Left: CT. Right: PSMA PET, same axial level, 18F-PSMA tracer. Acquired on Siemens Biograph mCT Flow 20. PET matrix 200×200, 4.1 mm in-plane voxel size.
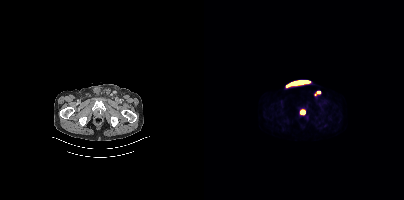
Coordinates are pixels of the whole 404×200 image, on the PET (right) panel. PSMA-avid tumor lesion bounding boxes:
| # | x0 | y0 | x1 | y1 |
|---|---|---|---|---|
| 1 | 300 | 109 | 305 | 114 |
| 2 | 315 | 91 | 320 | 95 |